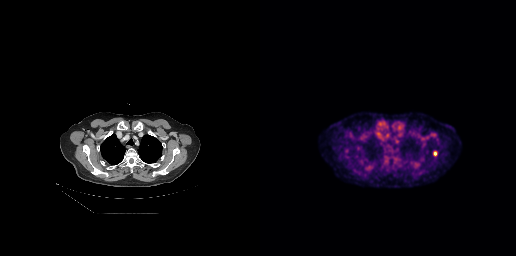
Paired axial CT (left) and PSMA PET (right), 18F tracer. Acquired on GE Discovery 690. Slice position z = -164 mm.
Coordinates are pixels of the whole 516×256 image, on the PET (right) panel. PSMA-avid tumor lesion bounding boxes:
| # | x0 | y0 | x1 | y1 |
|---|---|---|---|---|
| 1 | 433 | 151 | 436 | 155 |